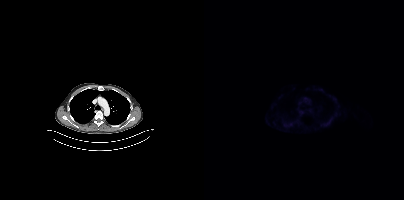
Left: CT. Right: PSMA PET, same axial level, 18F-PSMA tracer. PET matrix 200×200, 4.1 mm in-plane voxel size. This slice has no annotated PSMA-avid lesion.